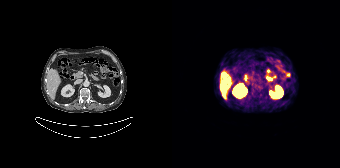
modality: PSMA PET/CT | tracer: 68Ga | view: axial
Coordinates are pixels of the whole 340×168 image, on the PET (right) panel. PSMA-avid tumor lesion bounding box (x1, y1, x2, y2): x1=220 y1=85 x2=224 y2=90. Small PSMA-avid focus (2 to 4 PET voxels across) near (center x, center y): (223, 93).